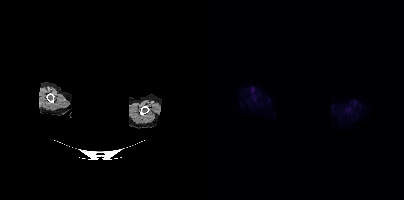
{"modality":"PSMA PET/CT","view":"axial","tracer":"[18F]PSMA-1007","image_size":[404,200],"boxes_on":"pet_panel","coord_format":"x0,y0,x1,y1","redaction":"head region blacked out before release","psma_avid_lesions":false}